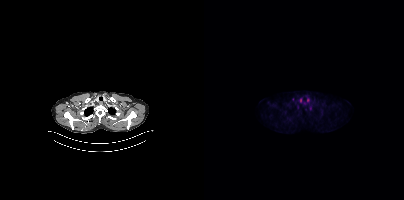
No tumor lesions annotated on this slice.